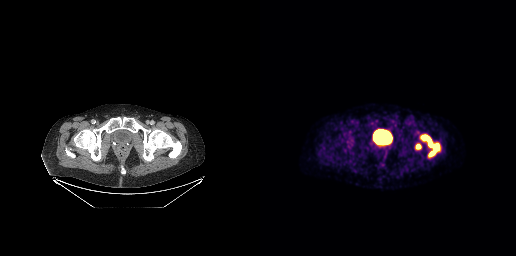
Paired axial CT (left) and PSMA PET (right), [18F]PSMA-1007 tracer. Slice position z = -928 mm. Coordinates are pixels of the whole 516×256 image, on the PET (right) panel. PSMA-avid tumor lesion bounding boxes (x0, y0)-(x1, y1): (420, 134)-(440, 157) | (415, 144)-(421, 149).